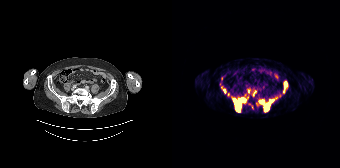
Technique: Paired axial CT (left) and PSMA PET (right), 68Ga-PSMA tracer.
Findings: Coordinates are pixels of the whole 340×168 image, on the PET (right) panel. (showing 8 of 10 foci) PSMA-avid tumor lesion bounding boxes (x0, y0)-(x1, y1): (233, 98)-(245, 111); (264, 99)-(273, 111); (284, 81)-(287, 88); (259, 100)-(264, 103). Small PSMA-avid foci (2 to 4 PET voxels across) near (center x, center y): (224, 90); (254, 94); (245, 94); (283, 91).